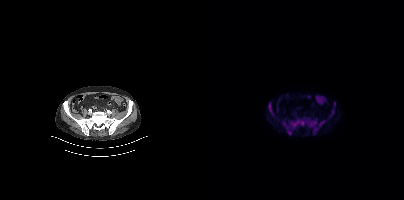
{"image_size":[404,200],"boxes_on":"pet_panel","coord_format":"x0,y0,x1,y1","partial":true,"lesion_bboxes":[[282,118,325,134],[269,103,273,115],[330,111,334,117]],"modality":"PSMA PET/CT","view":"axial","tracer":"18F"}